Technique: Two-panel axial: CT | PSMA PET, [18F]PSMA-1007 tracer. PET matrix 200×200, 4.1 mm in-plane voxel size.
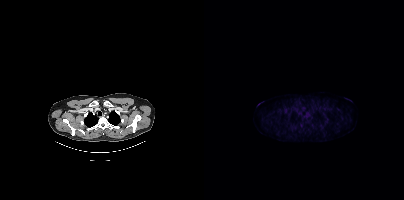
Findings: Negative for PSMA-avid disease on this slice.